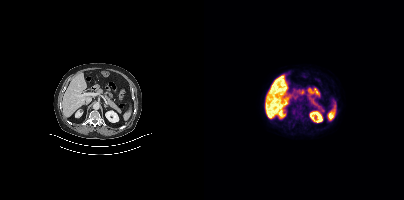
No tumor lesions annotated on this slice. Paired axial CT (left) and PSMA PET (right), 18F tracer. Acquired on Siemens Biograph mCT Flow 20. Slice position z = -546 mm. PET matrix 200×200, 4.1 mm in-plane voxel size.